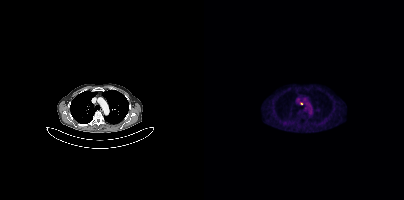
{"modality":"PSMA PET/CT","view":"axial","tracer":"[18F]PSMA-1007","image_size":[404,200],"boxes_on":"pet_panel","coord_format":"x0,y0,x1,y1","lesion_bboxes":[],"small_foci_centers":[[301,103]]}